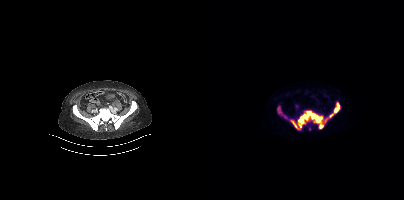
{"modality":"PSMA PET/CT","view":"axial","tracer":"[68Ga]Ga-PSMA-11","image_size":[404,200],"boxes_on":"pet_panel","coord_format":"x0,y0,x1,y1","lesion_bboxes":[[290,111,331,129],[332,102,340,115],[277,105,282,115],[283,115,287,119]]}